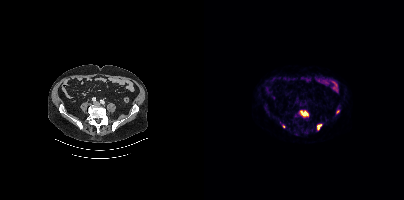
{"image_size":[404,200],"boxes_on":"pet_panel","coord_format":"x0,y0,x1,y1","lesion_bboxes":[[299,111,307,117],[317,125,321,129]],"small_foci_centers":[[337,111],[283,126]],"modality":"PSMA PET/CT","view":"axial","tracer":"[18F]PSMA-1007"}